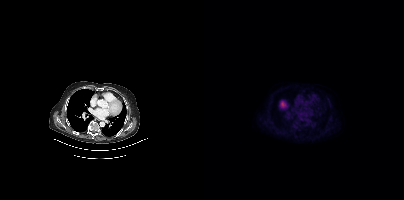
No PSMA-avid tumor lesions on this slice.